modality: PSMA PET/CT | tracer: 18F | view: axial | redaction: rectangular block over head set to black
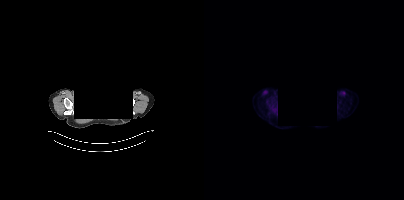
No PSMA-avid tumor lesions on this slice.